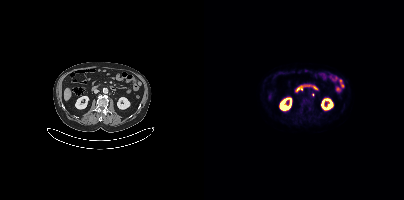
Paired axial CT (left) and PSMA PET (right), [18F]PSMA-1007 tracer. Slice position z = -699 mm. PET matrix 200×200, 4.1 mm in-plane voxel size. This slice has no annotated PSMA-avid lesion.